Technique: Left: CT. Right: PSMA PET, same axial level, 18F tracer. acquired on Siemens Biograph mCT Flow 20. PET matrix 200×200, 4.1 mm in-plane voxel size.
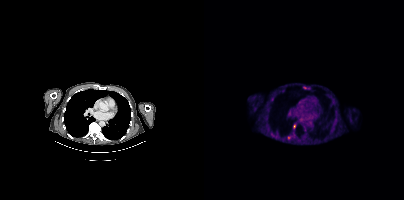
Findings: Coordinates are pixels of the whole 404×200 image, on the PET (right) panel. PSMA-avid tumor lesion bounding box (x0, y0)-(x1, y1): (303, 86)-(307, 89). Small PSMA-avid foci (2 to 4 PET voxels across) near (center x, center y): (272, 99); (294, 126); (305, 137); (288, 137).